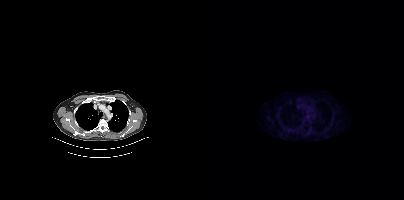
- Paired axial CT (left) and PSMA PET (right), [18F]PSMA-1007 tracer
- slice position z = -1018 mm
- PET matrix 200×200, 4.1 mm in-plane voxel size
Findings: No tumor lesions annotated on this slice.